modality: PSMA PET/CT | tracer: [18F]PSMA-1007 | view: axial
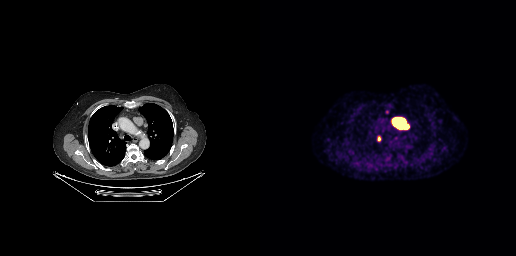
Coordinates are pixels of the whole 516×256 image, on the PET (right) panel. PSMA-avid tumor lesion bounding boxes (x1, y1, x2, y2): x1=392 y1=116 x2=409 y2=129 / x1=377 y1=136 x2=381 y2=141. Small PSMA-avid focus (2 to 4 PET voxels across) near (center x, center y): (386, 111).